Two-panel axial: CT | PSMA PET, [18F]PSMA-1007 tracer. Acquired on Siemens Biograph mCT Flow 20. Slice position z = -964 mm. PET matrix 200×200, 4.1 mm in-plane voxel size.
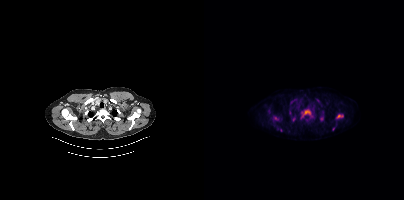
Coordinates are pixels of the whole 404×200 image, on the PET (right) panel. PSMA-avid tumor lesion bounding boxes:
| # | x0 | y0 | x1 | y1 |
|---|---|---|---|---|
| 1 | 301 | 109 | 310 | 117 |
| 2 | 337 | 114 | 343 | 118 |
Small PSMA-avid foci (2 to 4 PET voxels across) near (center x, center y): (293, 118); (321, 118); (290, 112); (281, 130); (333, 129); (275, 118); (306, 120).